Technique: Left: CT. Right: PSMA PET, same axial level, [18F]PSMA-1007 tracer. PET matrix 200×200, 4.1 mm in-plane voxel size.
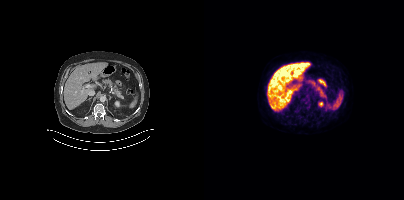
Findings: Coordinates are pixels of the whole 404×200 image, on the PET (right) panel. PSMA-avid tumor lesion bounding box (x1, y1, x2, y2): x1=295 y1=109 x2=299 y2=113. Small PSMA-avid focus (2 to 4 PET voxels across) near (center x, center y): (311, 103).